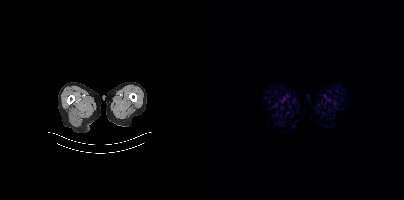
Negative for PSMA-avid disease on this slice. Paired axial CT (left) and PSMA PET (right), [18F]PSMA-1007 tracer. Slice 5 of 423. PET matrix 200×200, 4.1 mm in-plane voxel size.